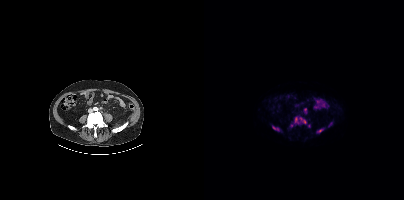
{"image_size":[404,200],"boxes_on":"pet_panel","coord_format":"x0,y0,x1,y1","lesion_bboxes":[[299,117,306,123],[295,117,298,123],[317,129,323,132],[304,108,306,112]],"small_foci_centers":[[274,128],[291,125],[330,123]],"modality":"PSMA PET/CT","view":"axial","tracer":"18F-PSMA"}